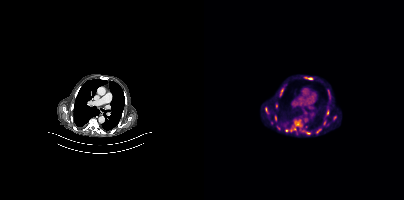
modality: PSMA PET/CT | tracer: 18F | view: axial | PET matrix: 200×200
Coordinates are pixels of the whole 404×200 image, on the PET (right) panel. (showing 10 of 11 foci) PSMA-avid tumor lesion bounding boxes (x0,y0,x1,y1): [291,119,302,130]; [281,84,286,92]; [265,107,269,114]; [275,115,276,121]; [327,110,328,114]. Small PSMA-avid foci (2 to 4 PET voxels across) near (center x, center y): (276, 105); (334, 117); (324, 123); (271, 122); (286, 130).